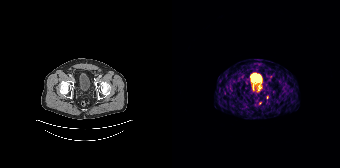
- Paired axial CT (left) and PSMA PET (right), 68Ga-PSMA tracer
Findings: Coordinates are pixels of the whole 340×168 image, on the PET (right) panel. Small PSMA-avid foci (2 to 4 PET voxels across) near (center x, center y): (260, 103); (267, 97).